modality: PSMA PET/CT | tracer: [18F]PSMA-1007 | view: axial | PET matrix: 200×200
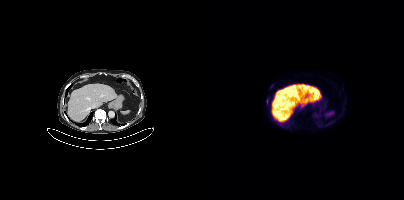
Coordinates are pixels of the whole 404×200 image, on the PET (right) panel. PSMA-avid tumor lesion bounding box (x0,y0,x1,y1): [267,99,268,104].